Paired axial CT (left) and PSMA PET (right), 18F tracer. Slice 38 of 431. PET matrix 200×200, 4.1 mm in-plane voxel size.
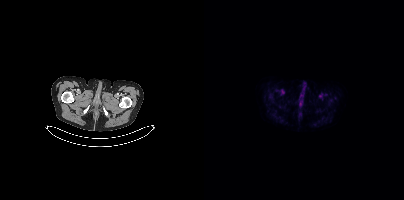
No PSMA-avid tumor lesions on this slice.